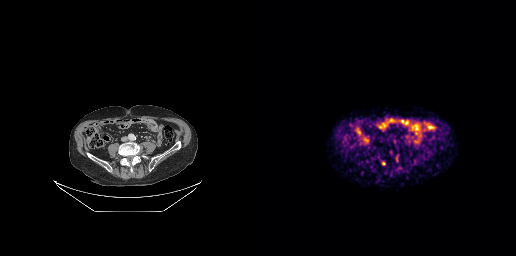
modality: PSMA PET/CT | tracer: [68Ga]Ga-PSMA-11 | view: axial
Coordinates are pixels of the whole 516×256 image, on the PET (right) panel. PSMA-avid tumor lesion bounding boxes (x0,y0,x1,y1): [395,154,399,162] [389,150,392,155] [382,161,385,165]. Small PSMA-avid focus (2 to 4 PET voxels across) near (center x, center y): (414, 162).